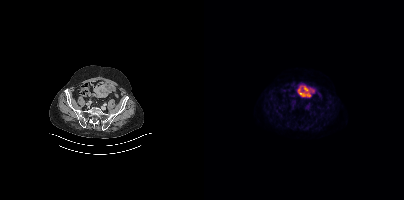
No tumor lesions annotated on this slice.